Technique: Two-panel axial: CT | PSMA PET, 18F tracer. PET matrix 200×200, 4.1 mm in-plane voxel size.
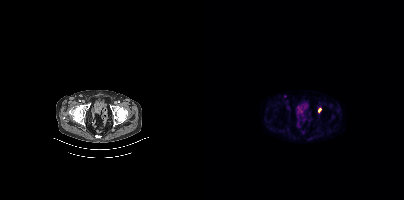
Findings: Coordinates are pixels of the whole 404×200 image, on the PET (right) panel. Small PSMA-avid foci (2 to 4 PET voxels across) near (center x, center y): (319, 109) | (285, 96).